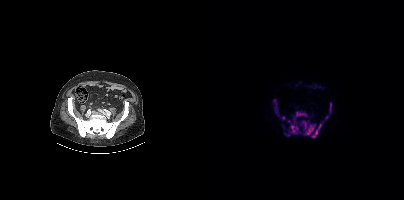
Left: CT. Right: PSMA PET, same axial level, 18F tracer. PET matrix 200×200, 4.1 mm in-plane voxel size.
Coordinates are pixels of the whole 404×200 image, on the PET (right) panel. PSMA-avid tumor lesion bounding boxes (partial; 1 more focus not listed):
| # | x0 | y0 | x1 | y1 |
|---|---|---|---|---|
| 1 | 300 | 120 | 322 | 137 |
| 2 | 285 | 111 | 307 | 136 |
| 3 | 329 | 102 | 331 | 113 |
| 4 | 273 | 100 | 276 | 104 |
Small PSMA-avid foci (2 to 4 PET voxels across) near (center x, center y): (326, 117); (283, 118).